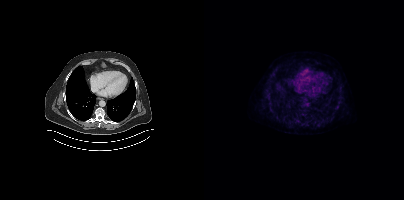
No PSMA-avid tumor lesions on this slice. Two-panel axial: CT | PSMA PET, [18F]PSMA-1007 tracer. Acquired on Siemens Biograph mCT Flow 20. Slice 276 of 435.